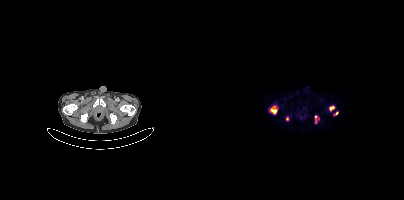
Coordinates are pixels of the whole 404×200 image, on the PET (right) panel. PSMA-avid tumor lesion bounding boxes (x1, y1, x2, y2): x1=329 y1=106 x2=334 y2=110; x1=270 y1=108 x2=276 y2=112; x1=315 y1=116 x2=316 y2=123. Small PSMA-avid foci (2 to 4 PET voxels across) near (center x, center y): (287, 118); (336, 113).